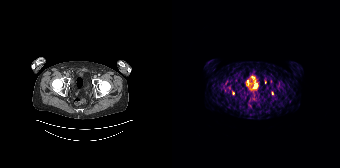
{"modality":"PSMA PET/CT","view":"axial","tracer":"[68Ga]Ga-PSMA-11","image_size":[340,168],"boxes_on":"pet_panel","coord_format":"x0,y0,x1,y1","partial":true,"lesion_bboxes":[],"small_foci_centers":[[265,82],[233,93]]}